modality: PSMA PET/CT | tracer: [18F]PSMA-1007 | view: axial
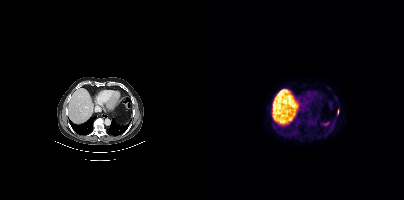
Coordinates are pixels of the whole 404×200 image, on the PET (right) panel. PSMA-avid tumor lesion bounding box (x1, y1, x2, y2): x1=337 y1=109 x2=338 y2=114.